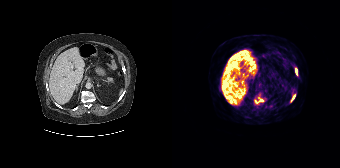
modality: PSMA PET/CT | tracer: 68Ga-PSMA | view: axial | PET matrix: 168×168
Coordinates are pixels of the whole 340×168 image, on the PET (right) panel. PSMA-avid tumor lesion bounding boxes (x0, y0)-(x1, y1): (254, 97)-(263, 103) / (295, 68)-(297, 75) / (291, 94)-(295, 101).